Two-panel axial: CT | PSMA PET, 18F-PSMA tracer. Slice 47 of 263. PET matrix 256×256, 2.7 mm in-plane voxel size.
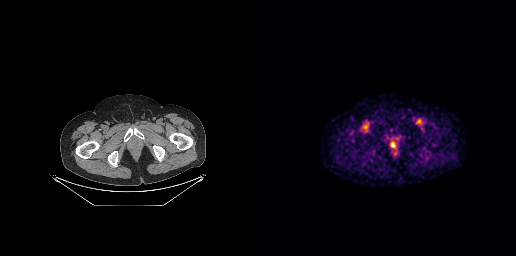
Coordinates are pixels of the whole 516×256 image, on the PET (right) panel. PSMA-avid tumor lesion bounding box (x0, y0)-(x1, y1): (391, 143)-(395, 147).